Technique: Left: CT. Right: PSMA PET, same axial level, [18F]PSMA-1007 tracer. PET matrix 200×200, 4.1 mm in-plane voxel size.
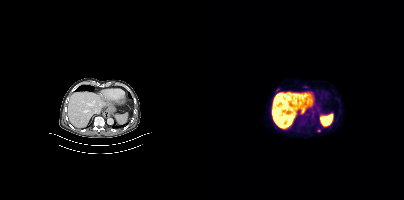
Findings: Coordinates are pixels of the whole 404×200 image, on the PET (right) panel. Small PSMA-avid focus (2 to 4 PET voxels across) near (center x, center y): (319, 130).